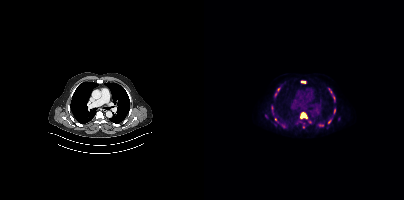
Coordinates are pixels of the whole 404×200 image, on the PET (right) panel. (showing 10 of 12 foci) PSMA-avid tumor lesion bounding boxes (x1, y1, x2, y2): x1=300 y1=112 x2=306 y2=118; x1=333 y1=95 x2=335 y2=101; x1=301 y1=81 x2=305 y2=82; x1=334 y1=108 x2=335 y2=113. Small PSMA-avid foci (2 to 4 PET voxels across) near (center x, center y): (329, 121); (303, 126); (275, 94); (275, 119); (278, 89); (331, 92).